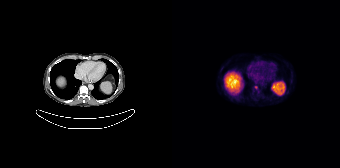
- Two-panel axial: CT | PSMA PET, 18F-PSMA tracer
- acquired on Siemens Biograph 64-4R TruePoint
- slice position z = 1752 mm
Findings: Coordinates are pixels of the whole 340×168 image, on the PET (right) panel. Small PSMA-avid focus (2 to 4 PET voxels across) near (center x, center y): (255, 87).